modality: PSMA PET/CT | tracer: 68Ga | view: axial
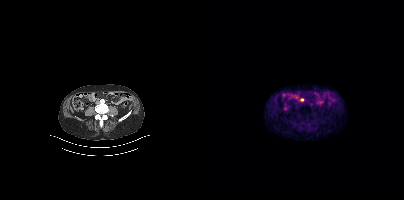
Coordinates are pixels of the whole 404×200 image, on the PET (right) panel. Small PSMA-avid focus (2 to 4 PET voxels across) near (center x, center y): (302, 100).